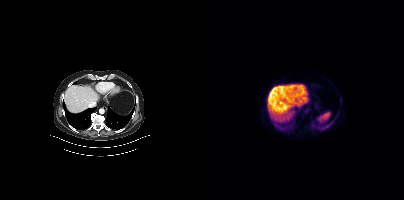
Technique: Left: CT. Right: PSMA PET, same axial level, 18F tracer. acquired on Siemens Biograph mCT Flow 20.
Findings: No PSMA-avid tumor lesions on this slice.